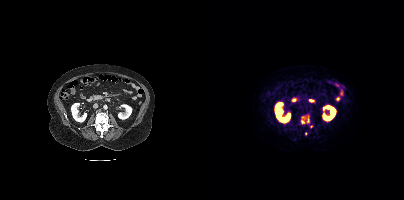
Technique: Left: CT. Right: PSMA PET, same axial level, 68Ga-PSMA tracer. acquired on Siemens Biograph mCT Flow 20. PET matrix 200×200, 4.1 mm in-plane voxel size.
Findings: Coordinates are pixels of the whole 404×200 image, on the PET (right) panel. PSMA-avid tumor lesion bounding box (x0,y0,x1,y1): [301,116,309,124]. Small PSMA-avid foci (2 to 4 PET voxels across) near (center x, center y): (311, 126), (306, 133).